Two-panel axial: CT | PSMA PET, 18F tracer. Acquired on Siemens Biograph mCT Flow 20. Slice position z = 60 mm.
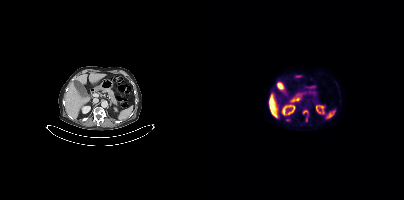
Coordinates are pixels of the whole 404×200 image, on the PET (right) panel. PSMA-avid tumor lesion bounding boxes (x0,y0,x1,y1): [305,114,308,121] [286,118,290,121] [303,110,307,113].